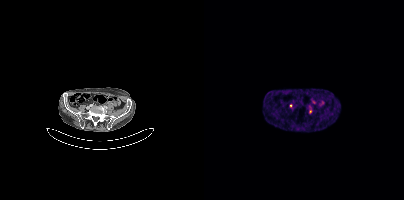
Technique: Two-panel axial: CT | PSMA PET, 68Ga tracer. acquired on Siemens Biograph mCT Flow 20. PET matrix 200×200, 4.1 mm in-plane voxel size.
Findings: Coordinates are pixels of the whole 404×200 image, on the PET (right) panel. Small PSMA-avid focus (2 to 4 PET voxels across) near (center x, center y): (310, 111).